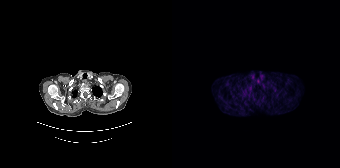
Paired axial CT (left) and PSMA PET (right), [68Ga]Ga-PSMA-11 tracer. No tumor lesions annotated on this slice.